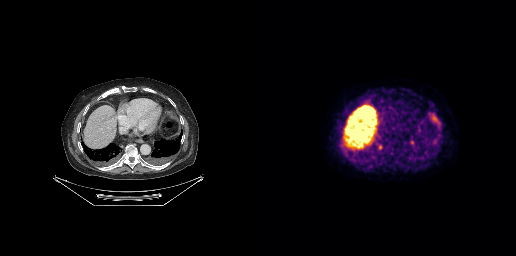
modality: PSMA PET/CT | tracer: 18F | view: axial
Coordinates are pixels of the whole 516×256 image, on the PET (right) panel. PSMA-avid tumor lesion bounding boxes (x0, y0)-(x1, y1): (429, 113)-(440, 128) | (376, 143)-(382, 150) | (432, 141)-(438, 145) | (410, 140)-(414, 145).